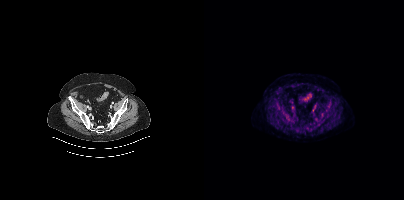
Findings: No tumor lesions annotated on this slice.
- Paired axial CT (left) and PSMA PET (right), [18F]PSMA-1007 tracer
- slice 111 of 438